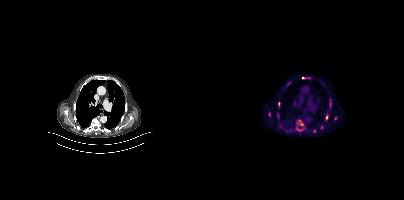
Coordinates are pixels of the whole 404×200 image, on the PET (right) panel. PSMA-avid tumor lesion bounding boxes (x0, y0)-(x1, y1): (295, 119)-(306, 131) / (268, 112)-(271, 117) / (286, 81)-(291, 86) / (302, 77)-(309, 78) / (325, 115)-(328, 119) / (279, 124)-(282, 128) / (278, 102)-(279, 106) / (329, 104)-(331, 108). Small PSMA-avid foci (2 to 4 PET voxels across) near (center x, center y): (335, 118) / (321, 127).